Technique: Paired axial CT (left) and PSMA PET (right), [18F]PSMA-1007 tracer. acquired on Siemens Biograph mCT Flow 20.
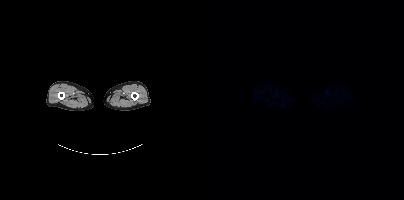
Findings: Negative for PSMA-avid disease on this slice.